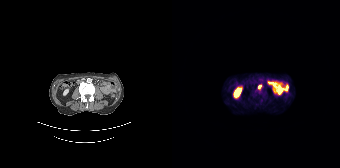
Coordinates are pixels of the whole 340×168 image, on the PET (right) panel. Small PSMA-avid focus (2 to 4 PET voxels across) near (center x, center y): (259, 86).